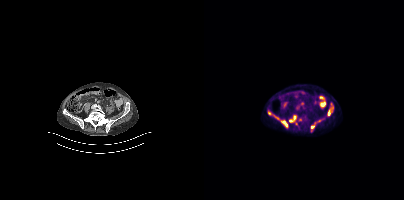
{"modality":"PSMA PET/CT","view":"axial","tracer":"18F","image_size":[404,200],"boxes_on":"pet_panel","coord_format":"x0,y0,x1,y1","lesion_bboxes":[[274,115,279,119]],"small_foci_centers":[[269,112],[329,110]]}